modality: PSMA PET/CT | tracer: 18F-PSMA | view: axial
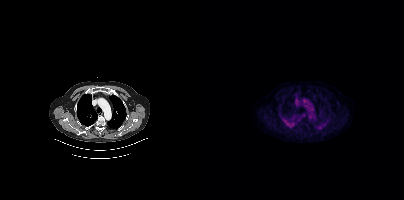
No PSMA-avid tumor lesions on this slice.